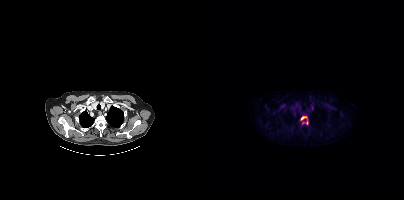
Coordinates are pixels of the whole 404×200 image, on the PET (right) panel. PSMA-avid tumor lesion bounding box (x0, y0)-(x1, y1): (300, 116)-(308, 124). Small PSMA-avid focus (2 to 4 PET voxels across) near (center x, center y): (303, 122). Paired axial CT (left) and PSMA PET (right), [18F]PSMA-1007 tracer. PET matrix 200×200, 4.1 mm in-plane voxel size.